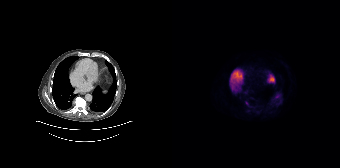
{"modality":"PSMA PET/CT","view":"axial","tracer":"18F-PSMA","image_size":[340,168],"boxes_on":"pet_panel","coord_format":"x0,y0,x1,y1","lesion_bboxes":[],"small_foci_centers":[[246,103]]}